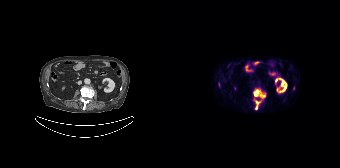
Two-panel axial: CT | PSMA PET, 18F-PSMA tracer. Acquired on Siemens Biograph 64-4R TruePoint.
Coordinates are pixels of the whole 340×168 image, on the PET (right) panel. PSMA-avid tumor lesion bounding boxes (partial; 1 more focus not listed):
| # | x0 | y0 | x1 | y1 |
|---|---|---|---|---|
| 1 | 253 | 89 | 265 | 98 |
| 2 | 254 | 99 | 261 | 109 |